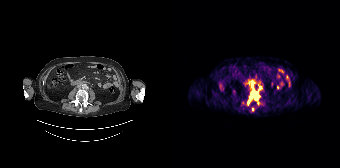
Findings: Coordinates are pixels of the whole 340×168 image, on the PET (right) panel. PSMA-avid tumor lesion bounding boxes (x0, y0)-(x1, y1): (247, 90)-(259, 104); (252, 83)-(253, 88). Small PSMA-avid foci (2 to 4 PET voxels across) near (center x, center y): (260, 88); (252, 109).
- Paired axial CT (left) and PSMA PET (right), 68Ga tracer